- Paired axial CT (left) and PSMA PET (right), 68Ga-PSMA tracer
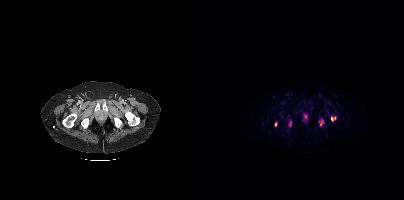
Findings: Coordinates are pixels of the whole 404×200 image, on the PET (right) panel. (showing 3 of 4 foci) PSMA-avid tumor lesion bounding box (x0, y0)-(x1, y1): (319, 119)-(324, 125). Small PSMA-avid foci (2 to 4 PET voxels across) near (center x, center y): (332, 118) / (275, 124).